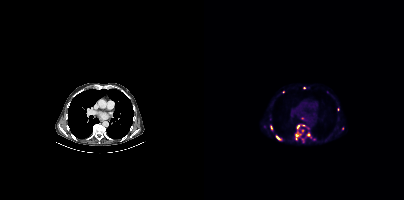
{"image_size":[404,200],"boxes_on":"pet_panel","coord_format":"x0,y0,x1,y1","partial":true,"lesion_bboxes":[[295,132,301,139],[276,136,280,139],[297,125,299,129]],"small_foci_centers":[[302,130],[271,127],[308,134],[303,125],[342,128],[283,91]],"modality":"PSMA PET/CT","view":"axial","tracer":"18F-PSMA"}